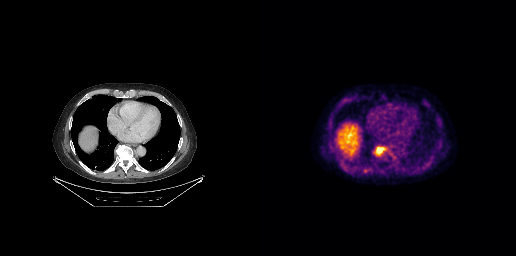
No tumor lesions annotated on this slice.
modality: PSMA PET/CT | tracer: 18F-PSMA | view: axial